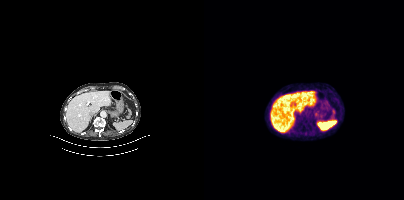
Negative for PSMA-avid disease on this slice. Two-panel axial: CT | PSMA PET, 68Ga-PSMA tracer. PET matrix 200×200, 4.1 mm in-plane voxel size.